- Left: CT. Right: PSMA PET, same axial level, 18F tracer
- PET matrix 200×200, 4.1 mm in-plane voxel size
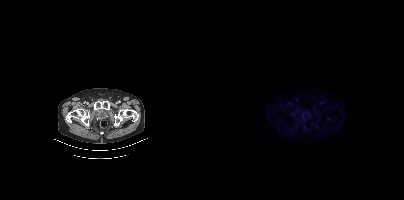
Findings: No PSMA-avid tumor lesions on this slice.